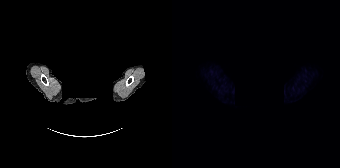
{"modality":"PSMA PET/CT","view":"axial","tracer":"[18F]PSMA-1007","image_size":[340,168],"boxes_on":"pet_panel","coord_format":"x0,y0,x1,y1","psma_avid_lesions":false,"deidentification":"head region blanked (face removed)"}